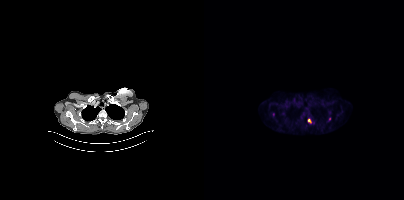
{"modality":"PSMA PET/CT","view":"axial","tracer":"18F","image_size":[404,200],"boxes_on":"pet_panel","coord_format":"x0,y0,x1,y1","lesion_bboxes":[],"small_foci_centers":[[309,120],[273,114],[301,117],[329,118]]}